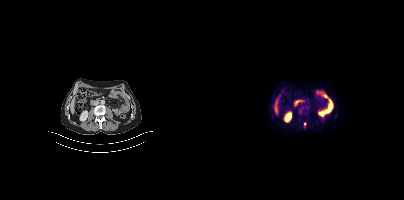
Coordinates are pixels of the whole 404×200 image, on the PET (right) panel. PSMA-avid tumor lesion bounding box (x1, y1, x2, y2): x1=304 y1=122 x2=306 y2=126.